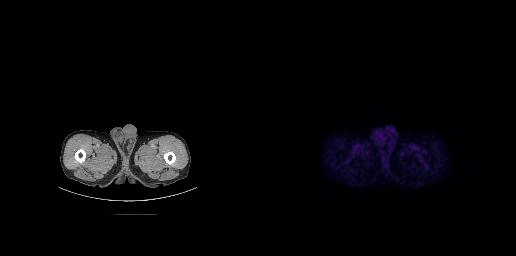
Negative for PSMA-avid disease on this slice. Left: CT. Right: PSMA PET, same axial level, [18F]PSMA-1007 tracer. Acquired on GE Discovery 690.